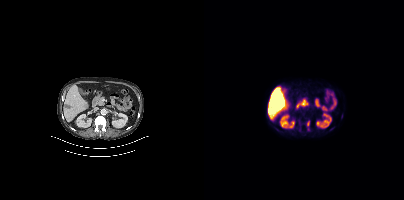
{"image_size":[404,200],"boxes_on":"pet_panel","coord_format":"x0,y0,x1,y1","lesion_bboxes":[[306,120,309,130]],"modality":"PSMA PET/CT","view":"axial","tracer":"[18F]PSMA-1007"}